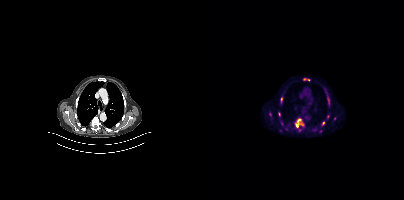
Findings: Coordinates are pixels of the whole 404×200 image, on the PET (right) panel. PSMA-avid tumor lesion bounding boxes (x0, y0)-(x1, y1): (294, 118)-(304, 131) | (327, 95)-(329, 105) | (304, 78)-(309, 80) | (278, 112)-(280, 116) | (327, 115)-(329, 119) | (322, 121)-(325, 125) | (281, 98)-(282, 102). Small PSMA-avid focus (2 to 4 PET voxels across) near (center x, center y): (270, 114).
- Left: CT. Right: PSMA PET, same axial level, 18F tracer
- acquired on Siemens Biograph mCT Flow 20
- slice 262 of 373